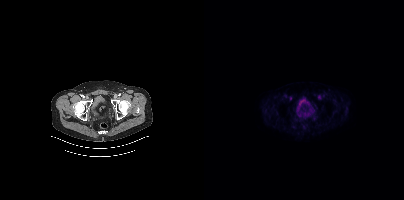
Technique: Two-panel axial: CT | PSMA PET, [18F]PSMA-1007 tracer. acquired on Siemens Biograph mCT Flow 20.
Findings: Negative for PSMA-avid disease on this slice.